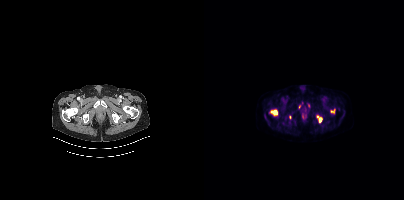
- Left: CT. Right: PSMA PET, same axial level, 18F-PSMA tracer
- acquired on Siemens Biograph mCT Flow 20
- slice 50 of 407
Findings: Coordinates are pixels of the whole 404×200 image, on the PET (right) panel. PSMA-avid tumor lesion bounding boxes (x0, y0)-(x1, y1): (270, 109)-(277, 115); (330, 109)-(335, 113); (316, 116)-(322, 122). Small PSMA-avid foci (2 to 4 PET voxels across) near (center x, center y): (308, 105); (302, 115); (290, 117); (299, 106).